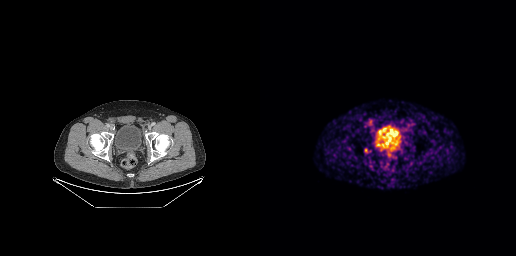
Findings: Coordinates are pixels of the whole 516×256 image, on the PET (right) panel. PSMA-avid tumor lesion bounding box (x1, y1, x2, y2): x1=364 y1=148 x2=369 y2=153.
- Left: CT. Right: PSMA PET, same axial level, 68Ga-PSMA tracer
- acquired on GE Discovery 690